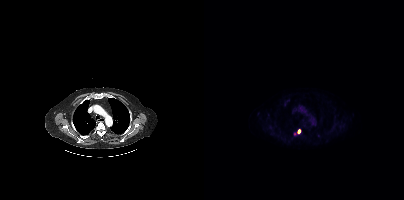
Technique: Paired axial CT (left) and PSMA PET (right), 18F tracer. acquired on Siemens Biograph mCT Flow 20. slice position z = -984 mm. PET matrix 200×200, 4.1 mm in-plane voxel size.
Findings: Coordinates are pixels of the whole 404×200 image, on the PET (right) panel. PSMA-avid tumor lesion bounding box (x0, y0)-(x1, y1): (297, 129)-(300, 133).